- Paired axial CT (left) and PSMA PET (right), [18F]PSMA-1007 tracer
- acquired on Siemens Biograph mCT Flow 20
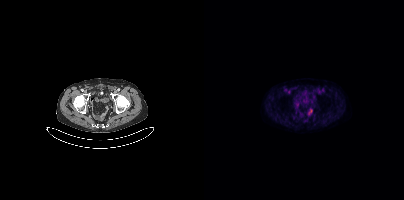
Findings: No tumor lesions annotated on this slice.